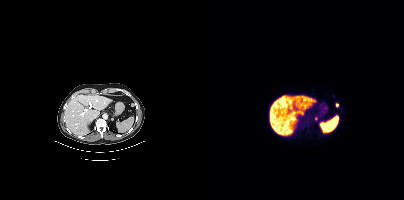
{"modality":"PSMA PET/CT","view":"axial","tracer":"18F-PSMA","image_size":[404,200],"boxes_on":"pet_panel","coord_format":"x0,y0,x1,y1","lesion_bboxes":[],"small_foci_centers":[[337,104],[316,118]]}